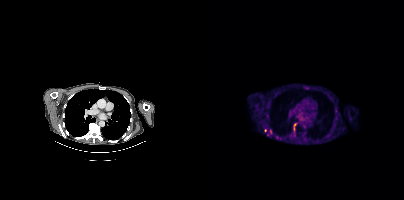
Coordinates are pixels of the whole 404×200 image, on the PET (right) panel. PSMA-avid tumor lesion bounding box (x0, y0)-(x1, y1): (293, 123)-(296, 131). Small PSMA-avid foci (2 to 4 PET voxels across) near (center x, center y): (268, 135) / (267, 115) / (265, 130) / (270, 131).